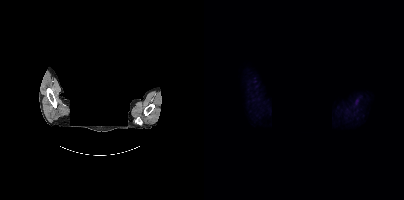
- facial anatomy redacted by setting a rectangular region of the head to black
- Paired axial CT (left) and PSMA PET (right), [18F]PSMA-1007 tracer
- slice 380 of 435
Findings: No PSMA-avid tumor lesions on this slice.